modality: PSMA PET/CT | tracer: 18F-PSMA | view: axial | PET matrix: 256×256
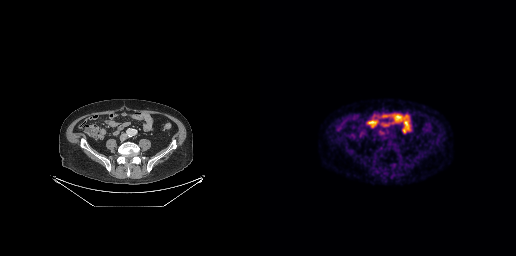
Coordinates are pixels of the whole 516×256 image, on the PET (right) panel. Small PSMA-avid focus (2 to 4 PET voxels across) near (center x, center y): (381, 132).